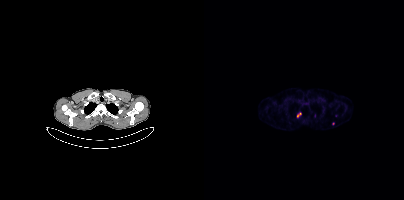
Coordinates are pixels of the whole 404×200 image, on the PET (right) panel. PSMA-avid tumor lesion bounding box (x0, y0)-(x1, y1): (297, 112)-(301, 117). Small PSMA-avid focus (2 to 4 PET voxels across) near (center x, center y): (333, 123). Left: CT. Right: PSMA PET, same axial level, 68Ga tracer. Slice position z = -1134 mm.